Two-panel axial: CT | PSMA PET, 18F tracer.
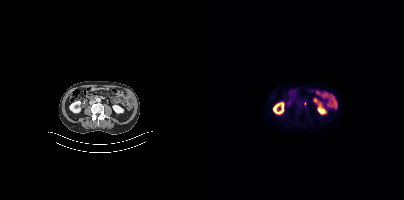
Only PSMA-avid lesion pieces thinner than 2 PET voxels on this slice (not listed).